Technique: Paired axial CT (left) and PSMA PET (right), 68Ga-PSMA tracer.
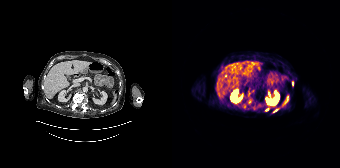
Findings: Coordinates are pixels of the whole 340×168 image, on the PET (right) panel. (showing 2 of 3 foci) Small PSMA-avid foci (2 to 4 PET voxels across) near (center x, center y): (275, 110) / (267, 109).